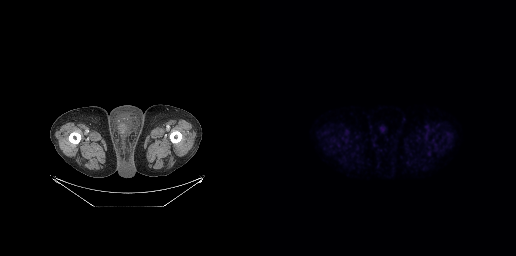
modality: PSMA PET/CT | tracer: 18F-PSMA | view: axial
No PSMA-avid tumor lesions on this slice.